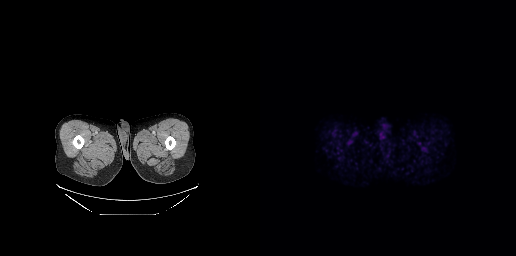
This slice has no annotated PSMA-avid lesion.